Left: CT. Right: PSMA PET, same axial level, 68Ga-PSMA tracer.
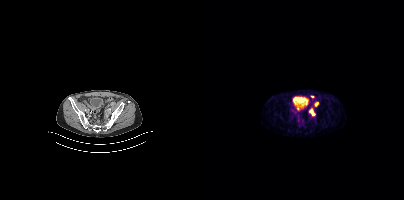
Coordinates are pixels of the whole 404×200 image, on the PET (right) panel. PSMA-avid tumor lesion bounding boxes:
| # | x0 | y0 | x1 | y1 |
|---|---|---|---|---|
| 1 | 309 | 108 | 315 | 115 |
| 2 | 315 | 102 | 318 | 106 |
Small PSMA-avid foci (2 to 4 PET voxels across) near (center x, center y): (298, 107); (312, 96).